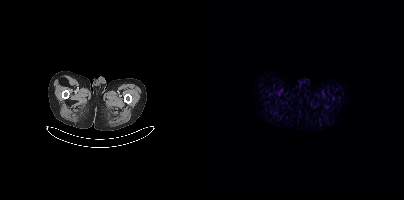
No PSMA-avid tumor lesions on this slice.